Two-panel axial: CT | PSMA PET, 18F-PSMA tracer. Slice position z = -1111 mm.
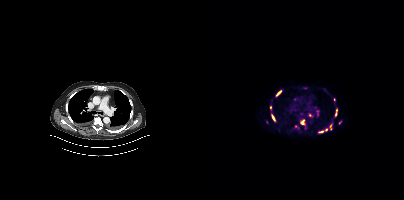
Coordinates are pixels of the whole 404×200 image, on the PET (right) panel. (showing 12 of 14 foci) PSMA-avid tumor lesion bounding boxes (x0,y0,x1,y1): [300,119,305,125], [318,128,327,133], [276,90,281,96], [335,108,337,116], [271,114,275,121], [329,124,332,129]. Small PSMA-avid foci (2 to 4 PET voxels across) near (center x, center y): (334, 99), (270, 107), (310, 115), (295, 126), (340, 122), (324, 89).